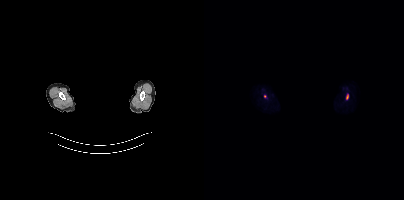
Coordinates are pixels of the whole 404×200 image, on the PET (right) panel. PSMA-avid tumor lesion bounding box (x1, y1, x2, y2): x1=346 y1=94 x2=348 y2=99. Small PSMA-avid focus (2 to 4 PET voxels across) near (center x, center y): (264, 96).
A rectangular block over the head has been blanked out for de-identification.